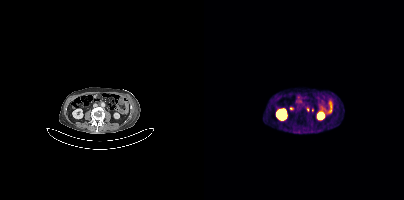
Coordinates are pixels of the whole 404×200 image, on the PET (right) panel. Small PSMA-avid focus (2 to 4 PET voxels across) near (center x, center y): (308, 109).